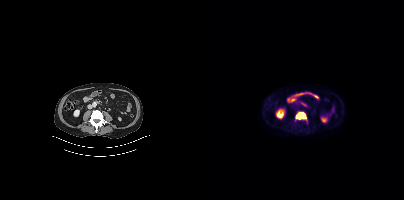
Coordinates are pixels of the whole 404×200 image, on the PET (right) panel. PSMA-avid tumor lesion bounding box (x1, y1, x2, y2): x1=296 y1=112 x2=305 y2=118.
modality: PSMA PET/CT | tracer: 18F | view: axial